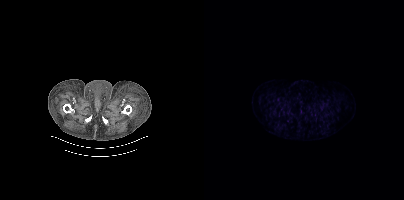
No tumor lesions annotated on this slice.